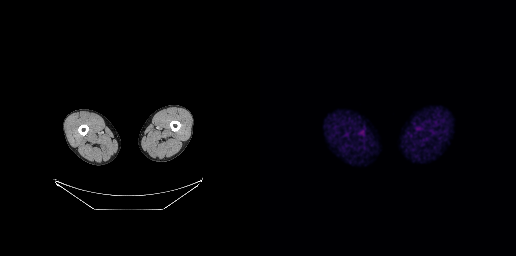
Paired axial CT (left) and PSMA PET (right), 18F-PSMA tracer. Negative for PSMA-avid disease on this slice.